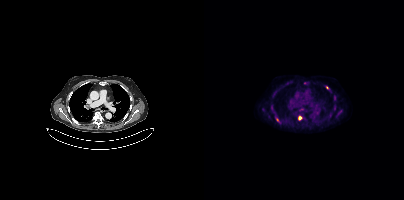
Technique: Two-panel axial: CT | PSMA PET, 18F-PSMA tracer.
Findings: Coordinates are pixels of the whole 404×200 image, on the PET (right) panel. PSMA-avid tumor lesion bounding box (x0, y0)-(x1, y1): (276, 118)-(279, 122). Small PSMA-avid foci (2 to 4 PET voxels across) near (center x, center y): (299, 117); (327, 87).